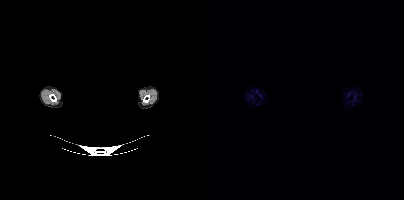
{"image_size":[404,200],"boxes_on":"pet_panel","coord_format":"x0,y0,x1,y1","psma_avid_lesions":false,"modality":"PSMA PET/CT","view":"axial","tracer":"[18F]PSMA-1007","redaction":"face masked with black rectangle"}